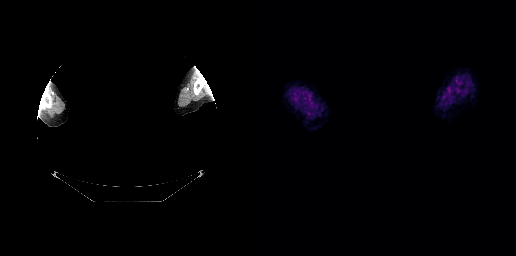
{"modality":"PSMA PET/CT","view":"axial","tracer":"18F","image_size":[516,256],"boxes_on":"pet_panel","coord_format":"x0,y0,x1,y1","psma_avid_lesions":false,"redaction":"head region blanked (face removed)"}